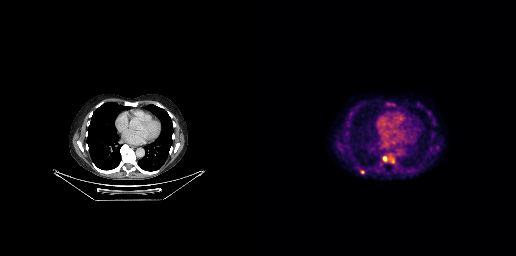
Coordinates are pixels of the whole 516×256 image, on the PET (right) panel. (showing 2 of 3 foci) PSMA-avid tumor lesion bounding box (x1, y1, x2, y2): x1=360 y1=170 x2=364 y2=173. Small PSMA-avid focus (2 to 4 PET voxels across) near (center x, center y): (384, 158).